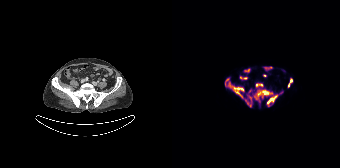
Coordinates are pixels of the whole 340×168 image, on the PET (right) panel. PSMA-avid tumor lesion bounding boxes (x0,y0,x1,y1): [228,82,278,107]; [288,78,292,87]; [225,78,229,85]. Small PSMA-avid focus (2 to 4 PET voxels across) near (center x, center y): (281, 92).